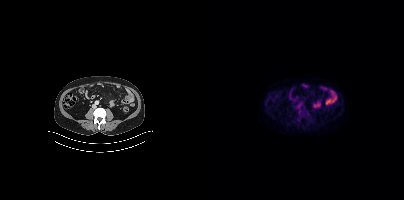
- Left: CT. Right: PSMA PET, same axial level, [18F]PSMA-1007 tracer
- slice 160 of 409
Findings: No tumor lesions annotated on this slice.